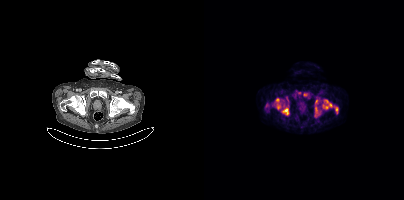
Findings: Coordinates are pixels of the whole 404×200 image, on the PET (right) panel. PSMA-avid tumor lesion bounding boxes (x0, y0)-(x1, y1): (323, 100)-(332, 108); (282, 108)-(288, 114); (334, 106)-(338, 113); (277, 105)-(280, 109); (315, 107)-(317, 112); (266, 103)-(268, 107); (286, 97)-(288, 103). Small PSMA-avid foci (2 to 4 PET voxels across) near (center x, center y): (316, 101); (277, 99); (299, 92).
Technique: Paired axial CT (left) and PSMA PET (right), 18F tracer. acquired on Siemens Biograph mCT Flow 20. PET matrix 200×200, 4.1 mm in-plane voxel size.